Technique: Two-panel axial: CT | PSMA PET, [18F]PSMA-1007 tracer. acquired on Siemens Biograph mCT Flow 20. slice position z = -806 mm.
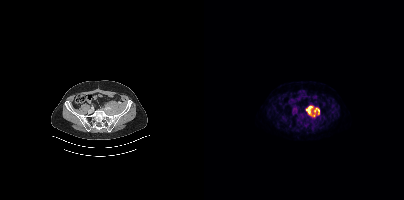
Findings: Coordinates are pixels of the whole 404×200 image, on the PET (right) panel. PSMA-avid tumor lesion bounding box (x0, y0)-(x1, y1): (305, 105)-(319, 117).